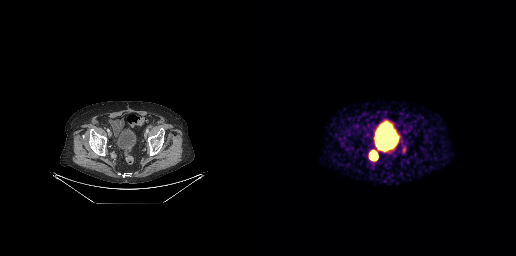
{"modality":"PSMA PET/CT","view":"axial","tracer":"68Ga","image_size":[516,256],"boxes_on":"pet_panel","coord_format":"x0,y0,x1,y1","lesion_bboxes":[[371,152,376,158]],"small_foci_centers":[[404,149]]}